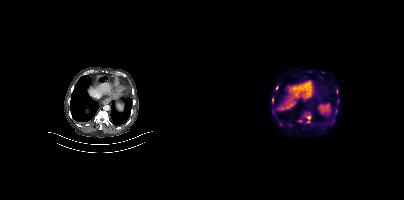
Coordinates are pixels of the whole 404×200 image, on the PET (right) panel. PSMA-avid tumor lesion bounding boxes (x0, y0)-(x1, y1): (303, 112)-(311, 122) | (272, 108)-(276, 115) | (278, 120)-(284, 126) | (336, 88)-(338, 94) | (324, 124)-(328, 129) | (297, 119)-(302, 122) | (276, 85)-(278, 90) | (272, 97)-(273, 103) | (335, 109)-(337, 113) | (337, 99)-(339, 103) | (277, 104)-(282, 108). Small PSMA-avid focus (2 to 4 PET voxels across) near (center x, center y): (333, 121).
modality: PSMA PET/CT | tracer: 18F-PSMA | view: axial